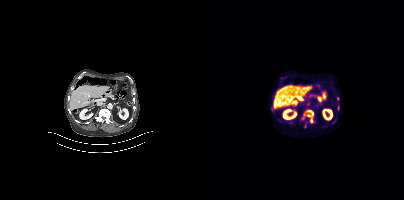
Coordinates are pixels of the whole 404×200 image, on the PET (right) panel. PSMA-avid tumor lesion bounding box (x1, y1, x2, y2): x1=302 y1=110 x2=313 y2=123. Small PSMA-avid foci (2 to 4 PET voxels across) near (center x, center y): (307, 103) / (338, 107) / (333, 122).